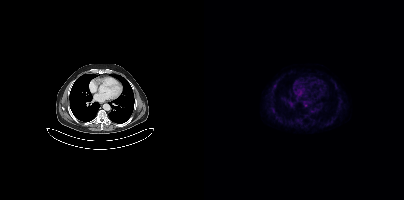
Coordinates are pixels of the whole 404×200 image, on the PET (right) panel. Small PSMA-avid focus (2 to 4 PET voxels across) near (center x, center y): (306, 105).